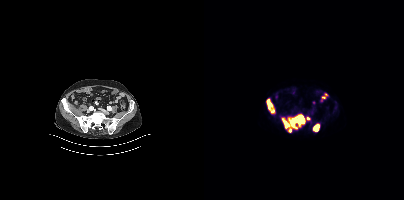
modality: PSMA PET/CT | tracer: 18F-PSMA | view: axial | PET matrix: 200×200
Coordinates are pixels of the whole 404×200 image, on the PET (right) panel. PSMA-avid tumor lesion bounding boxes (x0,y0,x1,y1): [282,115,305,132] [266,99,274,113] [313,124,319,131]. Small PSMA-avid focus (2 to 4 PET voxels across) near (center x, center y): (308, 118).